Technique: Two-panel axial: CT | PSMA PET, 68Ga-PSMA tracer. slice 206 of 263. PET matrix 256×256, 2.7 mm in-plane voxel size.
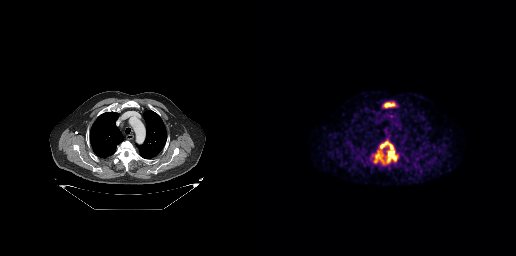
Findings: Coordinates are pixels of the whole 516×256 image, on the PET (right) panel. PSMA-avid tumor lesion bounding boxes (x0, y0)-(x1, y1): (373, 140)-(398, 164) / (383, 102)-(395, 107).